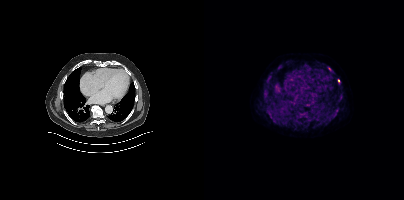
Coordinates are pixels of the whole 404×200 image, on the PET (right) panel. (showing 15 of 19 foci) PSMA-avid tumor lesion bounding boxes (x1, y1, x2, y2): x1=264 y1=80 x2=270 y2=86 / x1=299 y1=112 x2=306 y2=116 / x1=268 y1=113 x2=273 y2=118 / x1=330 y1=113 x2=335 y2=119 / x1=276 y1=121 x2=280 y2=124 / x1=338 y1=97 x2=341 y2=101 / x1=328 y1=67 x2=331 y2=71. Small PSMA-avid foci (2 to 4 PET voxels across) near (center x, center y): (269, 76) / (265, 89) / (328, 120) / (265, 98) / (337, 109) / (338, 80) / (301, 108) / (278, 68). Paired axial CT (left) and PSMA PET (right), 18F-PSMA tracer. Acquired on Siemens Biograph mCT Flow 20. Slice position z = -418 mm. PET matrix 200×200, 4.1 mm in-plane voxel size.